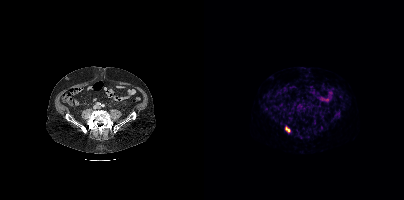
{"image_size":[404,200],"boxes_on":"pet_panel","coord_format":"x0,y0,x1,y1","lesion_bboxes":[[285,127,289,131]],"modality":"PSMA PET/CT","view":"axial","tracer":"[68Ga]Ga-PSMA-11"}